Paired axial CT (left) and PSMA PET (right), [18F]PSMA-1007 tracer. Slice position z = -984 mm.
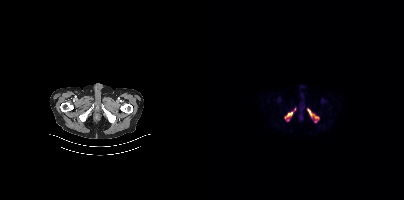
Coordinates are pixels of the whole 404×200 image, on the PET (right) panel. PSMA-avid tumor lesion bounding boxes (x0,y0,x1,y1): [285,108,295,121] [307,109,319,122].